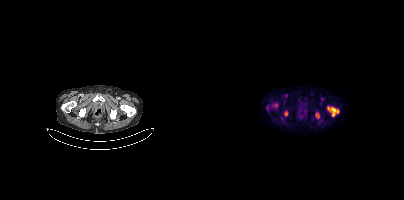
Paired axial CT (left) and PSMA PET (right), [18F]PSMA-1007 tracer. Acquired on Siemens Biograph mCT Flow 20. Slice 47 of 373. PET matrix 200×200, 4.1 mm in-plane voxel size. Coordinates are pixels of the whole 404×200 image, on the PET (right) panel. PSMA-avid tumor lesion bounding boxes (x1, y1, x2, y2): x1=327 y1=106 x2=338 y2=116; x1=284 y1=111 x2=287 y2=115. Small PSMA-avid foci (2 to 4 PET voxels across) near (center x, center y): (317, 115); (276, 105).